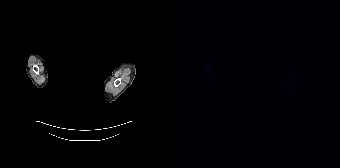
Findings: Negative for PSMA-avid disease on this slice.
- Left: CT. Right: PSMA PET, same axial level, 18F-PSMA tracer
- PET matrix 168×168, 4.1 mm in-plane voxel size
- face de-identified by blanking a block of the head